modality: PSMA PET/CT | tracer: 18F | view: axial
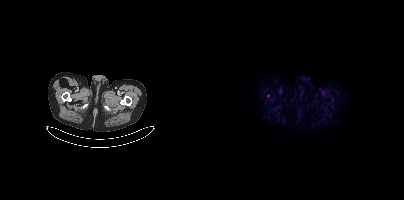
Negative for PSMA-avid disease on this slice.